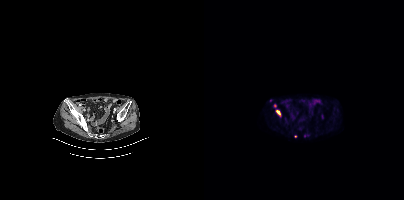
Coordinates are pixels of the whole 404×200 image, on the PET (right) panel. PSMA-avid tumor lesion bounding box (x1, y1, x2, y2): x1=276 y1=110 x2=280 y2=115. Small PSMA-avid foci (2 to 4 PET voxels across) near (center x, center y): (274, 105) | (305, 135) | (295, 136).